Paired axial CT (left) and PSMA PET (right), 18F-PSMA tracer. Acquired on GE Discovery 690.
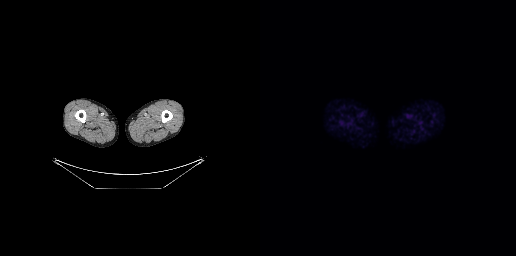
No tumor lesions annotated on this slice.